Technique: Left: CT. Right: PSMA PET, same axial level, 18F tracer. acquired on Siemens Biograph mCT Flow 20. slice 76 of 403.
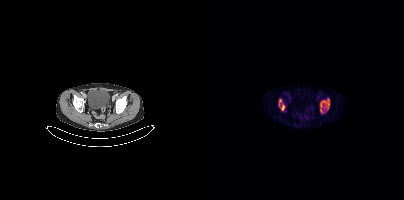
Findings: Coordinates are pixels of the whole 404×200 image, on the PET (right) panel. PSMA-avid tumor lesion bounding boxes (x1, y1, x2, y2): x1=320 y1=98 x2=329 y2=113 | x1=278 y1=98 x2=285 y2=111.